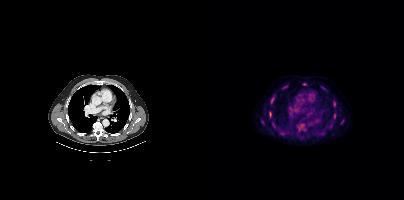
Left: CT. Right: PSMA PET, same axial level, [18F]PSMA-1007 tracer. Acquired on Siemens Biograph mCT Flow 20. Slice 298 of 438. Coordinates are pixels of the whole 404×200 image, on the PET (right) panel. Small PSMA-avid foci (2 to 4 PET voxels across) near (center x, center y): (304, 84) | (270, 113) | (272, 100) | (334, 104) | (334, 117) | (273, 123) | (262, 122).